Technique: Left: CT. Right: PSMA PET, same axial level, [18F]PSMA-1007 tracer. slice position z = -294 mm. PET matrix 200×200, 4.1 mm in-plane voxel size.
Note: The face region was removed for patient privacy by blanking a rectangle over the head.
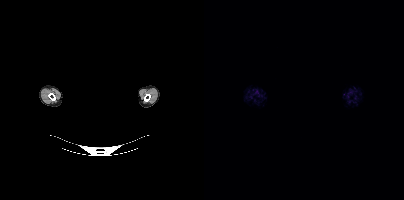
Findings: Negative for PSMA-avid disease on this slice.